Two-panel axial: CT | PSMA PET, 18F tracer.
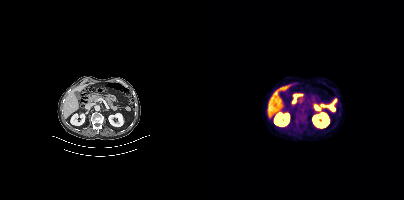
No PSMA-avid tumor lesions on this slice.